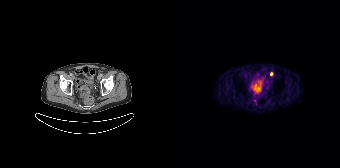
modality: PSMA PET/CT | tracer: 68Ga | view: axial | PET matrix: 168×168
Coordinates are pixels of the whole 340×168 image, on the PET (right) panel. Small PSMA-avid focus (2 to 4 PET voxels across) near (center x, center y): (271, 73).